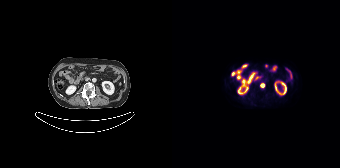
Coordinates are pixels of the whole 340×168 image, on the PET (right) panel. Small PSMA-avid focus (2 to 4 PET voxels across) near (center x, center y): (262, 85).